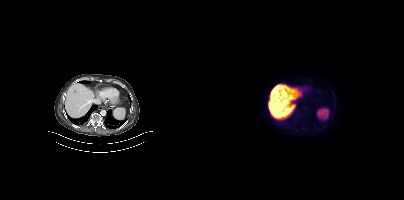
No tumor lesions annotated on this slice.